Two-panel axial: CT | PSMA PET, [18F]PSMA-1007 tracer. Acquired on Siemens Biograph mCT Flow 20. PET matrix 200×200, 4.1 mm in-plane voxel size.
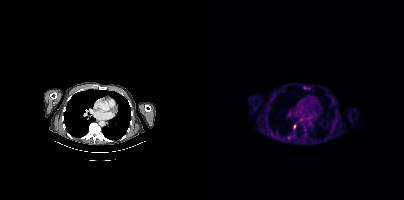
Coordinates are pixels of the whole 404×200 image, on the PET (right) panel. PSMA-avid tumor lesion bounding boxes (partial; 1 more focus not listed):
| # | x0 | y0 | x1 | y1 |
|---|---|---|---|---|
| 1 | 303 | 86 | 307 | 89 |
Small PSMA-avid foci (2 to 4 PET voxels across) near (center x, center y): (294, 126); (288, 137).